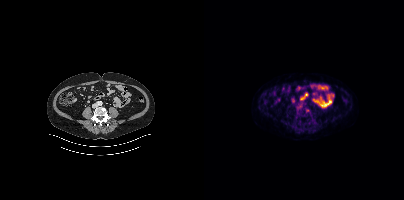
Only PSMA-avid lesion pieces thinner than 2 PET voxels on this slice (not listed).